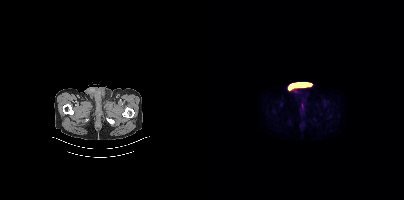
- Two-panel axial: CT | PSMA PET, [18F]PSMA-1007 tracer
- slice 35 of 427
- PET matrix 200×200, 4.1 mm in-plane voxel size
Findings: No PSMA-avid tumor lesions on this slice.